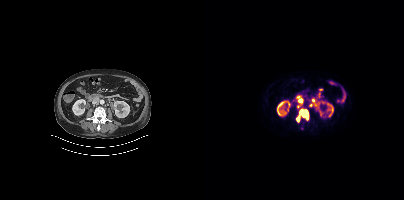
Technique: Left: CT. Right: PSMA PET, same axial level, 18F tracer. acquired on Siemens Biograph mCT Flow 20.
Findings: Coordinates are pixels of the whole 404×200 image, on the PET (right) panel. PSMA-avid tumor lesion bounding boxes (x0,y0,x1,y1): [296,109,308,122]; [298,98,302,102]; [297,104,300,108]. Small PSMA-avid foci (2 to 4 PET voxels across) near (center x, center y): (310, 105); (313, 100).